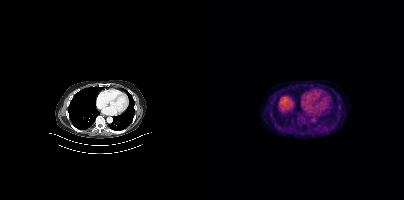
Two-panel axial: CT | PSMA PET, 18F tracer. PET matrix 200×200, 4.1 mm in-plane voxel size. No tumor lesions annotated on this slice.